modality: PSMA PET/CT | tracer: [18F]PSMA-1007 | view: axial | PET matrix: 200×200
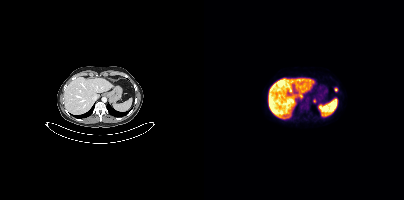
Coordinates are pixels of the whole 404×200 image, on the PET (right) panel. PSMA-avid tumor lesion bounding box (x0, y0)-(x1, y1): (313, 98)-(316, 103). Small PSMA-avid focus (2 to 4 PET voxels across) near (center x, center y): (335, 89).